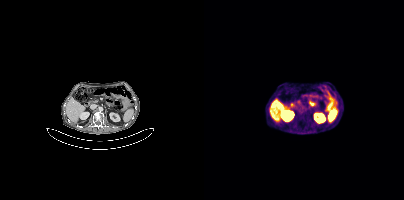
{"modality":"PSMA PET/CT","view":"axial","tracer":"68Ga","image_size":[404,200],"boxes_on":"pet_panel","coord_format":"x0,y0,x1,y1","psma_avid_lesions":false}